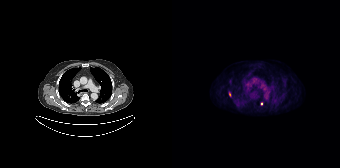
{"modality":"PSMA PET/CT","view":"axial","tracer":"18F-PSMA","image_size":[340,168],"boxes_on":"pet_panel","coord_format":"x0,y0,x1,y1","lesion_bboxes":[[229,92,230,96]],"small_foci_centers":[[261,103]]}